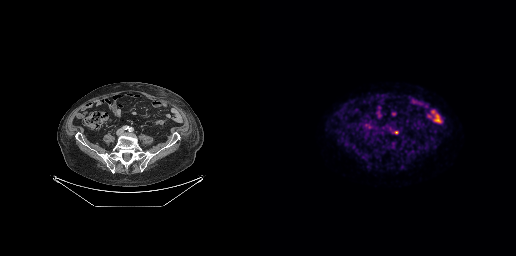
{"modality":"PSMA PET/CT","view":"axial","tracer":"[18F]PSMA-1007","image_size":[516,256],"boxes_on":"pet_panel","coord_format":"x0,y0,x1,y1","lesion_bboxes":[],"small_foci_centers":[[395,132]]}